Two-panel axial: CT | PSMA PET, 18F-PSMA tracer. Acquired on Siemens Biograph mCT Flow 20. Slice 84 of 421.
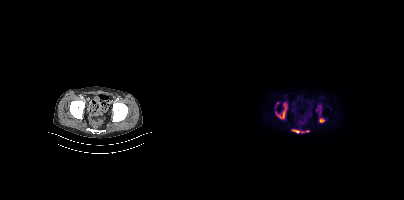
Coordinates are pixels of the whole 404×200 image, on the PET (right) panel. PSMA-avid tumor lesion bounding boxes (partial; 1 more focus not listed):
| # | x0 | y0 | x1 | y1 |
|---|---|---|---|---|
| 1 | 276 | 103 | 287 | 118 |
| 2 | 292 | 129 | 303 | 133 |
| 3 | 319 | 118 | 324 | 122 |
Small PSMA-avid focus (2 to 4 PET voxels across) near (center x, center y): (307, 130).